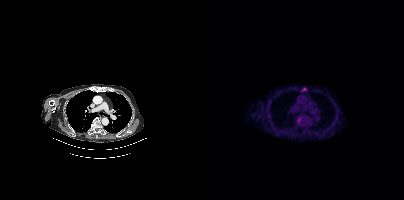
Only PSMA-avid lesion pieces thinner than 2 PET voxels on this slice (not listed).